Two-panel axial: CT | PSMA PET, 18F-PSMA tracer.
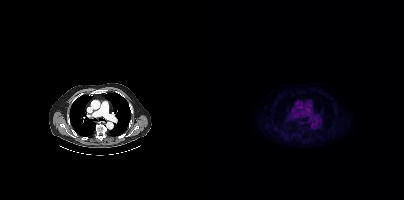
No PSMA-avid tumor lesions on this slice.